Technique: Paired axial CT (left) and PSMA PET (right), [18F]PSMA-1007 tracer. acquired on Siemens Biograph mCT Flow 20. slice 36 of 448.
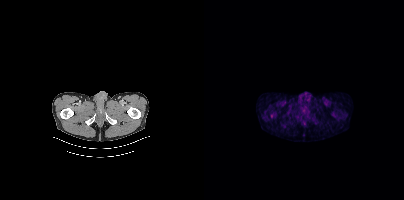
Findings: Coordinates are pixels of the whole 404×200 image, on the PET (right) panel. Small PSMA-avid focus (2 to 4 PET voxels across) near (center x, center y): (272, 116).